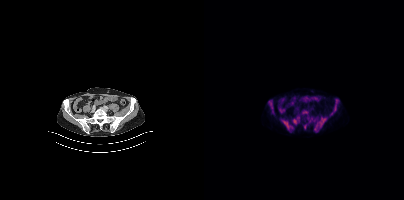
{"modality":"PSMA PET/CT","view":"axial","tracer":"[18F]PSMA-1007","image_size":[404,200],"boxes_on":"pet_panel","coord_format":"x0,y0,x1,y1","partial":true,"lesion_bboxes":[[317,118,325,128],[282,120,292,129],[302,110,307,113]]}